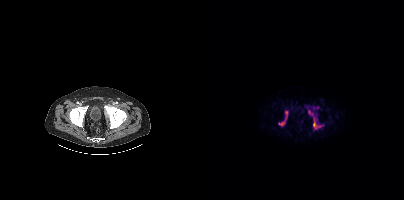
Paired axial CT (left) and PSMA PET (right), 18F tracer. PET matrix 200×200, 4.1 mm in-plane voxel size. Coordinates are pixels of the whole 404×200 image, on the PET (right) panel. PSMA-avid tumor lesion bounding boxes (x0, y0)-(x1, y1): (278, 110)-(288, 125); (313, 119)-(323, 128); (308, 109)-(313, 116); (314, 106)-(318, 109).